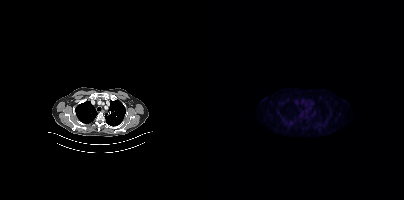
Two-panel axial: CT | PSMA PET, 18F-PSMA tracer. Acquired on Siemens Biograph mCT Flow 20. Slice 320 of 411. No tumor lesions annotated on this slice.